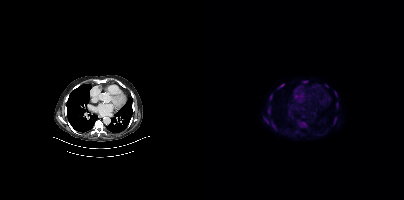
- Paired axial CT (left) and PSMA PET (right), 18F-PSMA tracer
Findings: Coordinates are pixels of the whole 404×200 image, on the PET (right) panel. PSMA-avid tumor lesion bounding boxes (x0, y0)-(x1, y1): (299, 122)-(305, 127); (268, 106)-(270, 113); (269, 94)-(272, 100); (264, 118)-(268, 123); (278, 84)-(284, 88); (303, 81)-(307, 82); (335, 91)-(336, 95). Small PSMA-avid foci (2 to 4 PET voxels across) near (center x, center y): (337, 104); (272, 123).